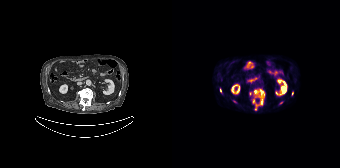
{"modality":"PSMA PET/CT","view":"axial","tracer":"18F","image_size":[340,168],"boxes_on":"pet_panel","coord_format":"x0,y0,x1,y1","lesion_bboxes":[[253,89,264,110],[220,88,221,92]],"small_foci_centers":[[281,102],[234,101],[292,93],[250,93]]}